Technique: Left: CT. Right: PSMA PET, same axial level, 18F-PSMA tracer. slice 217 of 454. PET matrix 200×200, 4.1 mm in-plane voxel size.
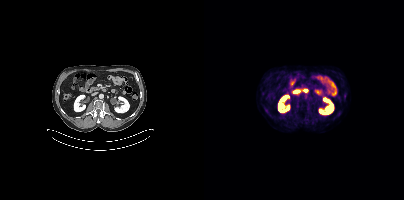
Findings: No tumor lesions annotated on this slice.